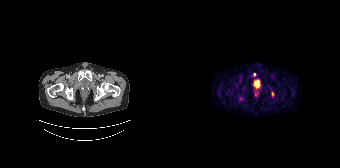
modality: PSMA PET/CT | tracer: 68Ga | view: axial | PET matrix: 168×168
Coordinates are pixels of the whole 340×168 image, on the PET (right) panel. PSMA-avid tumor lesion bounding box (x0, y0)-(x1, y1): (271, 92)-(274, 96). Small PSMA-avid focus (2 to 4 PET voxels across) near (center x, center y): (254, 74).